modality: PSMA PET/CT | tracer: 18F-PSMA | view: axial
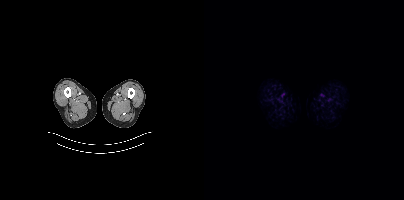
This slice has no annotated PSMA-avid lesion.